modality: PSMA PET/CT | tracer: 18F | view: axial | PET matrix: 200×200
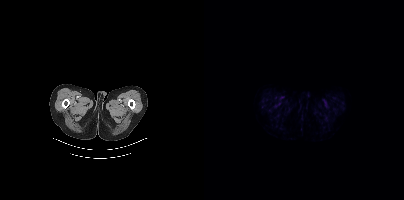
No tumor lesions annotated on this slice.